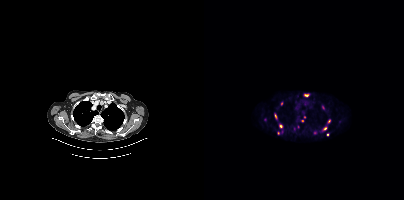
{"modality":"PSMA PET/CT","view":"axial","tracer":"[68Ga]Ga-PSMA-11","image_size":[404,200],"boxes_on":"pet_panel","coord_format":"x0,y0,x1,y1","partial":true,"lesion_bboxes":[[275,114,276,118]],"small_foci_centers":[[324,128],[280,126],[329,121],[302,120],[306,95],[327,134],[281,103],[304,116],[278,132]]}